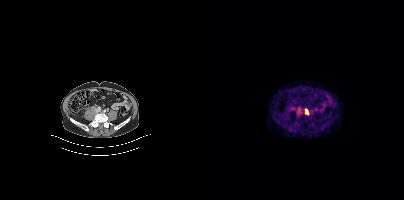
modality: PSMA PET/CT | tracer: [18F]PSMA-1007 | view: axial | PET matrix: 200×200
Coordinates are pixels of the whole 404×200 image, on the PET (right) panel. PSMA-avid tumor lesion bounding boxes (x0,y0,x1,y1): [296,108,301,113]; [305,109,308,114].